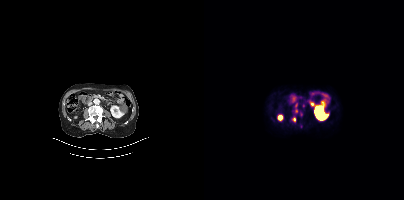
{"modality":"PSMA PET/CT","view":"axial","tracer":"68Ga-PSMA","image_size":[404,200],"boxes_on":"pet_panel","coord_format":"x0,y0,x1,y1","partial":true,"lesion_bboxes":[[293,117,295,121]],"small_foci_centers":[[303,105],[296,110]]}